Technique: Left: CT. Right: PSMA PET, same axial level, 68Ga tracer. acquired on Siemens Biograph 64-4R TruePoint. slice position z = -494 mm. PET matrix 168×168, 4.1 mm in-plane voxel size.
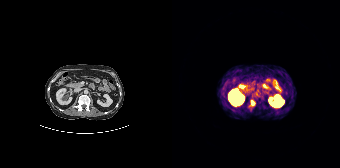
Findings: Coordinates are pixels of the whole 340×168 image, on the PET (right) panel. PSMA-avid tumor lesion bounding box (x0, y0)-(x1, y1): (250, 100)-(255, 105).